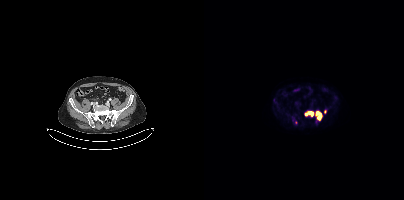
Coordinates are pixels of the whole 404×200 image, on the PET (right) panel. (showing 2 of 3 foci) PSMA-avid tumor lesion bounding boxes (x0, y0)-(x1, y1): (316, 112)-(321, 119) / (305, 112)-(313, 116).